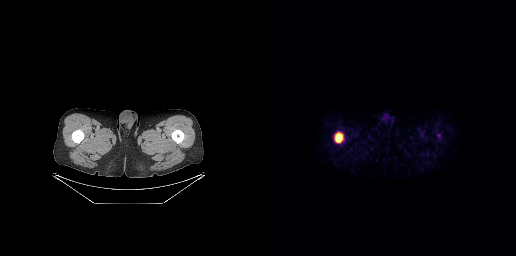
Coordinates are pixels of the whole 516×256 image, on the PET (right) panel. PSMA-avid tumor lesion bounding boxes:
| # | x0 | y0 | x1 | y1 |
|---|---|---|---|---|
| 1 | 334 | 132 | 343 | 142 |
Paired axial CT (left) and PSMA PET (right), 18F tracer. PET matrix 256×256, 2.7 mm in-plane voxel size.